Technique: Two-panel axial: CT | PSMA PET, [18F]PSMA-1007 tracer. PET matrix 200×200, 4.1 mm in-plane voxel size.
Note: The face region was removed for patient privacy by blanking a rectangle over the head.
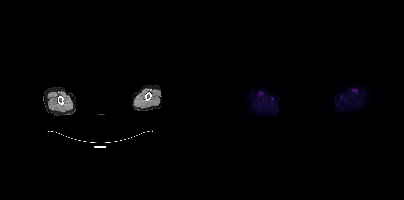
Findings: No PSMA-avid tumor lesions on this slice.